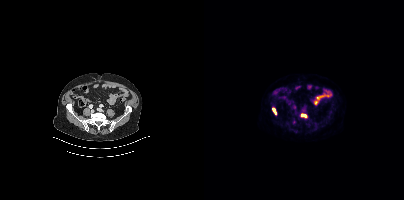
Coordinates are pixels of the whole 404×200 image, on the PET (right) panel. PSMA-avid tumor lesion bounding boxes:
| # | x0 | y0 | x1 | y1 |
|---|---|---|---|---|
| 1 | 301 | 114 | 306 | 117 |
| 2 | 272 | 108 | 276 | 114 |
Two-panel axial: CT | PSMA PET, 18F tracer. Acquired on Siemens Biograph mCT Flow 20. Slice 110 of 381. PET matrix 200×200, 4.1 mm in-plane voxel size.